modality: PSMA PET/CT | tracer: 18F | view: axial | PET matrix: 200×200
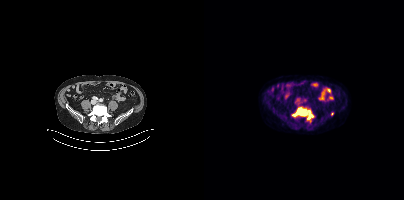
Coordinates are pixels of the whole 404×200 image, on the PET (right) panel. PSMA-avid tumor lesion bounding box (x0, y0)-(x1, y1): (296, 107)-(312, 119). Small PSMA-avid foci (2 to 4 PET voxels across) near (center x, center y): (332, 113) / (293, 114).